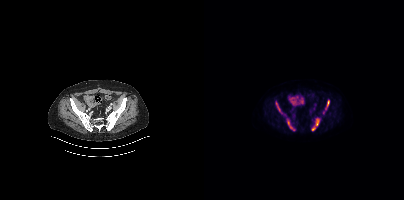
Coordinates are pixels of the whole 404×200 image, on the PET (right) panel. (showing 4 of 5 foci) PSMA-avid tumor lesion bounding boxes (x0,y0,x1,y1): [311,118,319,130] [287,120,295,130] [276,102,282,113] [325,100,329,109].